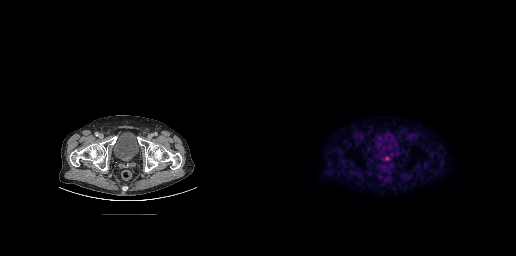
{"image_size":[516,256],"boxes_on":"pet_panel","coord_format":"x0,y0,x1,y1","lesion_bboxes":[],"small_foci_centers":[[387,158]],"modality":"PSMA PET/CT","view":"axial","tracer":"18F"}